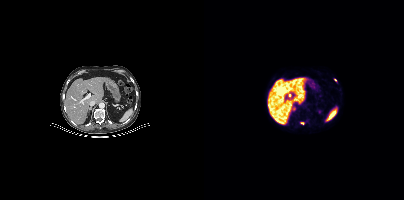
Two-panel axial: CT | PSMA PET, 18F tracer. PET matrix 200×200, 4.1 mm in-plane voxel size. Coordinates are pixels of the whole 404×200 image, on the PET (right) panel. Small PSMA-avid foci (2 to 4 PET voxels across) near (center x, center y): (302, 123); (335, 80).